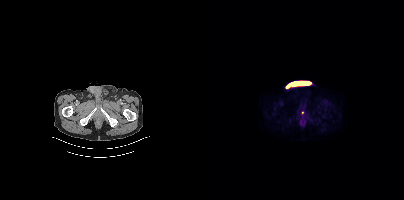
- Left: CT. Right: PSMA PET, same axial level, 18F-PSMA tracer
- PET matrix 200×200, 4.1 mm in-plane voxel size
Findings: Only PSMA-avid lesion pieces thinner than 2 PET voxels on this slice (not listed).